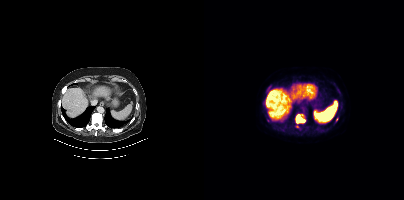
{"image_size":[404,200],"boxes_on":"pet_panel","coord_format":"x0,y0,x1,y1","lesion_bboxes":[[296,114,305,123],[337,88,340,92]],"small_foci_centers":[[298,127],[336,119]],"modality":"PSMA PET/CT","view":"axial","tracer":"18F-PSMA"}